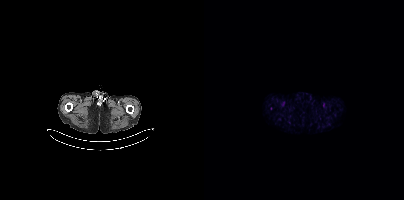
Coordinates are pixels of the whole 404×200 image, on the PET (right) panel. Small PSMA-avid focus (2 to 4 PET voxels across) near (center x, center y): (271, 108). Left: CT. Right: PSMA PET, same axial level, 18F-PSMA tracer. Slice position z = -1052 mm. PET matrix 200×200, 4.1 mm in-plane voxel size.